modality: PSMA PET/CT | tracer: [18F]PSMA-1007 | view: axial
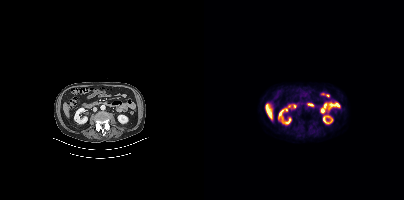
No tumor lesions annotated on this slice.